- Left: CT. Right: PSMA PET, same axial level, [18F]PSMA-1007 tracer
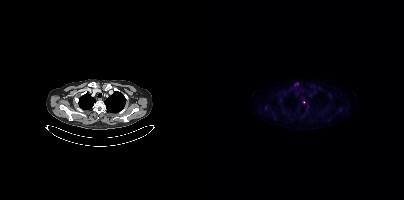
Findings: Coordinates are pixels of the whole 404×200 image, on the PET (right) panel. PSMA-avid tumor lesion bounding box (x0,y0,x1,y1): [294,82,298,85]. Small PSMA-avid focus (2 to 4 PET voxels across) near (center x, center y): (303, 102).